modality: PSMA PET/CT | tracer: 18F | view: axial | PET matrix: 200×200
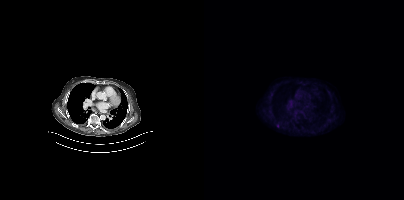
Coordinates are pixels of the whole 404×200 image, on the PET (right) panel. Small PSMA-avid focus (2 to 4 PET voxels across) near (center x, center y): (277, 125).